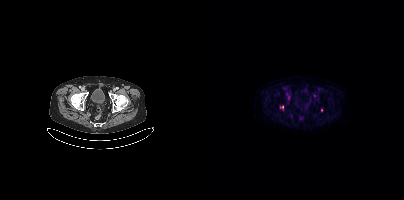
modality: PSMA PET/CT | tracer: [18F]PSMA-1007 | view: axial | PET matrix: 200×200
Coordinates are pixels of the whole 404×200 image, on the PET (right) panel. (showing 4 of 5 foci) Small PSMA-avid foci (2 to 4 PET voxels across) near (center x, center y): (288, 97) | (321, 110) | (314, 95) | (282, 106).